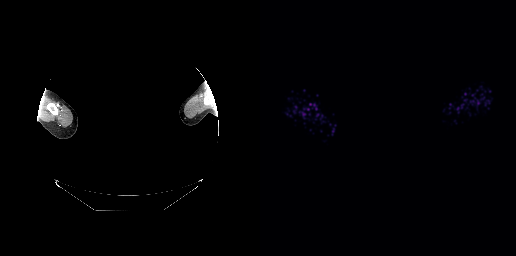
Two-panel axial: CT | PSMA PET, [68Ga]Ga-PSMA-11 tracer. Acquired on GE Discovery 690. Slice position z = -129 mm. Privacy masking over the head, with the pixels inside a rectangle set to black. Negative for PSMA-avid disease on this slice.